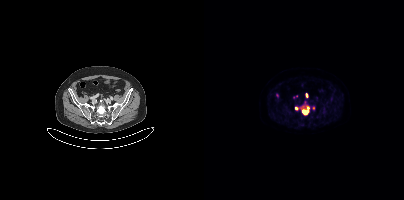
{"modality":"PSMA PET/CT","view":"axial","tracer":"18F","image_size":[404,200],"boxes_on":"pet_panel","coord_format":"x0,y0,x1,y1","lesion_bboxes":[[303,107,308,114],[306,93,307,97]],"small_foci_centers":[[296,108]]}